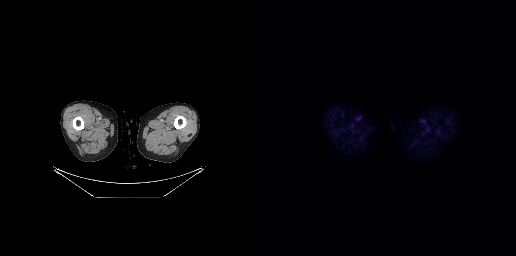
modality: PSMA PET/CT | tracer: 18F-PSMA | view: axial | PET matrix: 256×256
No tumor lesions annotated on this slice.